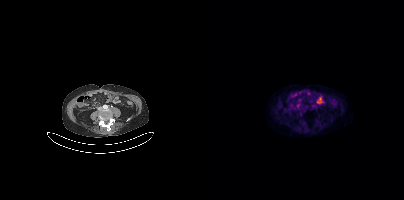
Coordinates are pixels of the whole 404×200 image, on the PET (right) panel. PSMA-avid tumor lesion bounding box (x0, y0)-(x1, y1): (312, 105)-(316, 107).